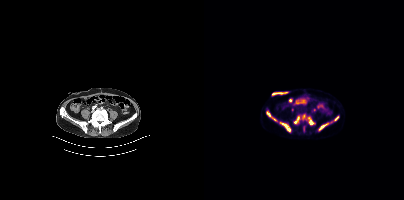
Coordinates are pixels of the whole 404×200 image, on the PET (right) panel. (showing 7 of 8 foci) PSMA-avid tumor lesion bounding boxes (x1, y1, x2, y2): x1=280 y1=122 x2=290 y2=132; x1=266 y1=111 x2=277 y2=121; x1=318 y1=123 x2=328 y2=130; x1=308 y1=117 x2=314 y2=124; x1=294 y1=116 x2=299 y2=123; x1=334 y1=116 x2=338 y2=120. Small PSMA-avid focus (2 to 4 PET voxels across) near (center x, center y): (303, 116).